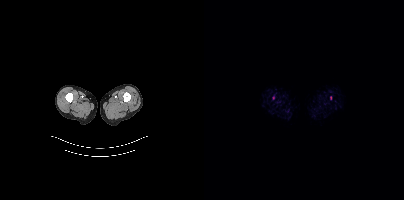
Left: CT. Right: PSMA PET, same axial level, 18F-PSMA tracer. Acquired on Siemens Biograph mCT Flow 20. PET matrix 200×200, 4.1 mm in-plane voxel size. Coordinates are pixels of the whole 404×200 image, on the PET (right) panel. Small PSMA-avid foci (2 to 4 PET voxels across) near (center x, center y): (273, 97); (330, 98).